modality: PSMA PET/CT | tracer: 68Ga-PSMA | view: axial
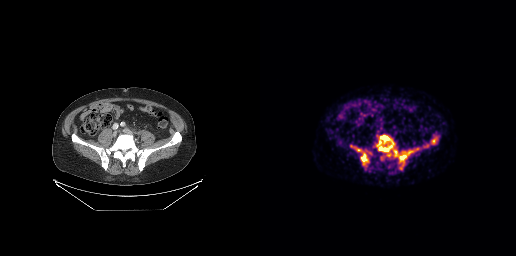
Coordinates are pixels of the whole 516×256 image, on the PET (right) panel. (showing 5 of 6 foci) PSMA-avid tumor lesion bounding boxes (x1, y1, x2, y2): x1=377 y1=135 x2=394 y2=152; x1=393 y1=150 x2=412 y2=161; x1=361 y1=153 x2=367 y2=162. Small PSMA-avid foci (2 to 4 PET voxels across) near (center x, center y): (388, 155); (359, 149).